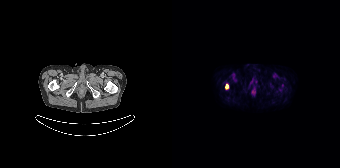
Coordinates are pixels of the whole 340×168 image, on the PET (right) panel. PSMA-avid tumor lesion bounding box (x0, y0)-(x1, y1): (225, 83)-(228, 89). Left: CT. Right: PSMA PET, same axial level, 18F-PSMA tracer. Slice 20 of 165.